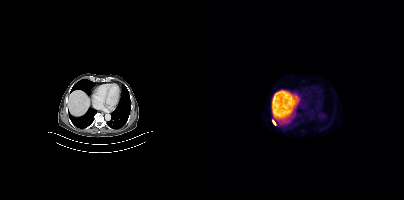
Findings: Coordinates are pixels of the whole 404×200 image, on the PET (right) panel. PSMA-avid tumor lesion bounding box (x0, y0)-(x1, y1): (272, 120)-(278, 125).
- Left: CT. Right: PSMA PET, same axial level, 18F tracer
- slice 253 of 411